- Left: CT. Right: PSMA PET, same axial level, 18F-PSMA tracer
- slice 139 of 405
- PET matrix 200×200, 4.1 mm in-plane voxel size
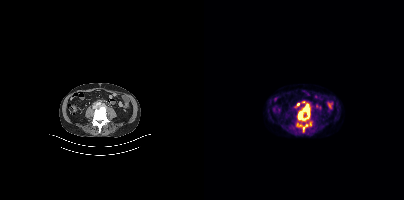
Findings: Coordinates are pixels of the whole 404×200 image, on the PET (right) panel. (showing 4 of 6 foci) PSMA-avid tumor lesion bounding boxes (x0, y0)-(x1, y1): (298, 104)-(309, 120) | (303, 124)-(307, 131). Small PSMA-avid foci (2 to 4 PET voxels across) near (center x, center y): (298, 104) | (310, 124).